- Left: CT. Right: PSMA PET, same axial level, [18F]PSMA-1007 tracer
- slice position z = -1010 mm
- PET matrix 200×200, 4.1 mm in-plane voxel size
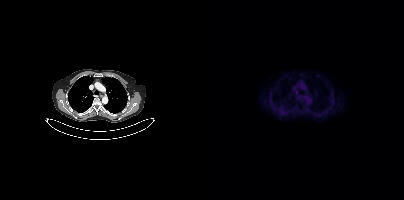
Findings: Only PSMA-avid lesion pieces thinner than 2 PET voxels on this slice (not listed).